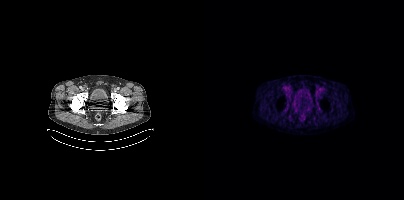
- Two-panel axial: CT | PSMA PET, 18F tracer
- slice 93 of 454
- PET matrix 200×200, 4.1 mm in-plane voxel size
Findings: This slice has no annotated PSMA-avid lesion.